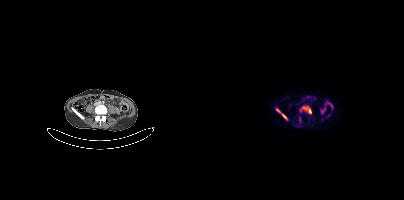
{"image_size":[404,200],"boxes_on":"pet_panel","coord_format":"x0,y0,x1,y1","lesion_bboxes":[[282,114,286,118],[309,109,311,113]],"small_foci_centers":[[278,110]],"modality":"PSMA PET/CT","view":"axial","tracer":"[68Ga]Ga-PSMA-11"}